Left: CT. Right: PSMA PET, same axial level, [68Ga]Ga-PSMA-11 tracer. Slice 122 of 263. PET matrix 256×256, 2.7 mm in-plane voxel size.
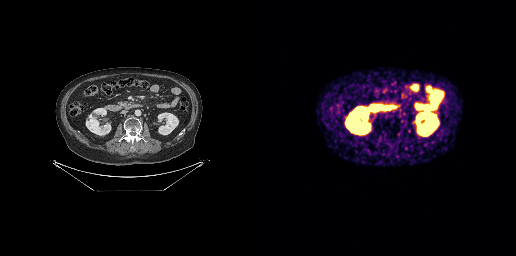
No PSMA-avid tumor lesions on this slice.